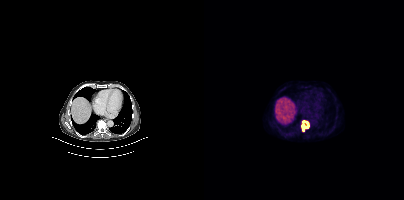
{"modality":"PSMA PET/CT","view":"axial","tracer":"[18F]PSMA-1007","image_size":[404,200],"boxes_on":"pet_panel","coord_format":"x0,y0,x1,y1","lesion_bboxes":[[301,120,309,131]]}